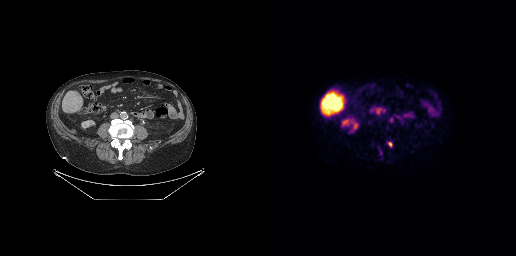
- Left: CT. Right: PSMA PET, same axial level, 18F tracer
- acquired on GE Discovery 690
- slice position z = -563 mm
- PET matrix 256×256, 2.7 mm in-plane voxel size
Findings: Coordinates are pixels of the whole 516×256 image, on the PET (right) panel. (showing 2 of 3 foci) PSMA-avid tumor lesion bounding box (x0, y0)-(x1, y1): (387, 141)-(392, 147). Small PSMA-avid focus (2 to 4 PET voxels across) near (center x, center y): (391, 120).